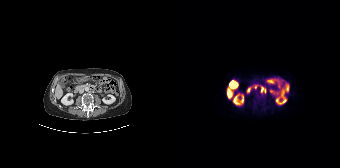
{"modality":"PSMA PET/CT","view":"axial","tracer":"18F","image_size":[340,168],"boxes_on":"pet_panel","coord_format":"x0,y0,x1,y1","partial":true,"lesion_bboxes":[[261,87,263,92]]}